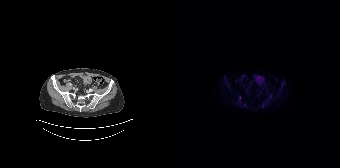
{"modality":"PSMA PET/CT","view":"axial","tracer":"18F-PSMA","image_size":[340,168],"boxes_on":"pet_panel","coord_format":"x0,y0,x1,y1","partial":true,"lesion_bboxes":[],"small_foci_centers":[[239,97]]}